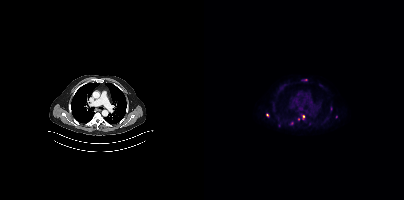
{"modality":"PSMA PET/CT","view":"axial","tracer":"[18F]PSMA-1007","image_size":[404,200],"boxes_on":"pet_panel","coord_format":"x0,y0,x1,y1","partial":true,"lesion_bboxes":[],"small_foci_centers":[[267,115],[305,79],[303,116]]}